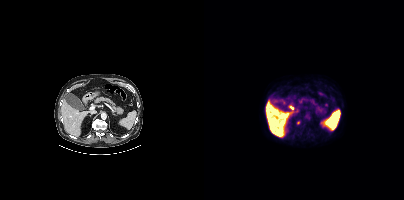
Coordinates are pixels of the whole 404×200 image, on the PET (right) panel. Small PSMA-avid focus (2 to 4 PET voxels across) near (center x, center y): (298, 122).